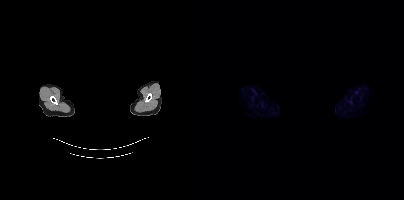
Paired axial CT (left) and PSMA PET (right), 68Ga tracer. PET matrix 200×200, 4.1 mm in-plane voxel size. The face region was removed for patient privacy by blanking a rectangle over the head. This slice has no annotated PSMA-avid lesion.